Two-panel axial: CT | PSMA PET, 18F tracer.
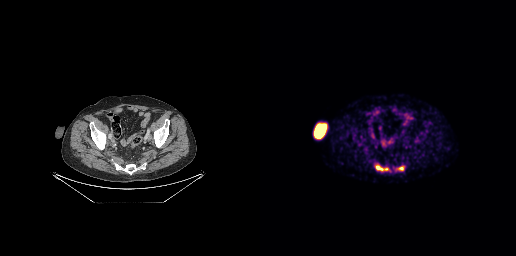
Coordinates are pixels of the whole 516×256 image, on the PET (right) panel. PSMA-avid tumor lesion bounding boxes (x1, y1, x2, y2): x1=375 y1=164 x2=388 y2=171 | x1=398 y1=166 x2=404 y2=170.